Two-panel axial: CT | PSMA PET, 18F tracer. PET matrix 168×168, 4.1 mm in-plane voxel size.
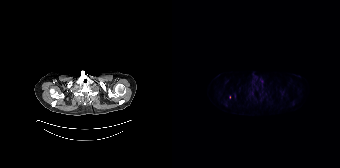
Only PSMA-avid lesion pieces thinner than 2 PET voxels on this slice (not listed).